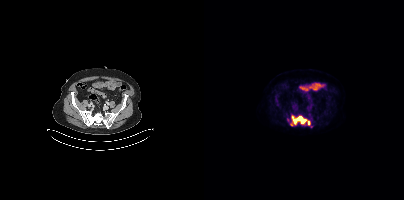
Coordinates are pixels of the whole 404×200 image, on the PET (right) panel. PSMA-avid tumor lesion bounding box (x1, y1, x2, y2): x1=290 y1=115 x2=310 y2=125. Paired axial CT (left) and PSMA PET (right), [18F]PSMA-1007 tracer. Acquired on Siemens Biograph mCT Flow 20.